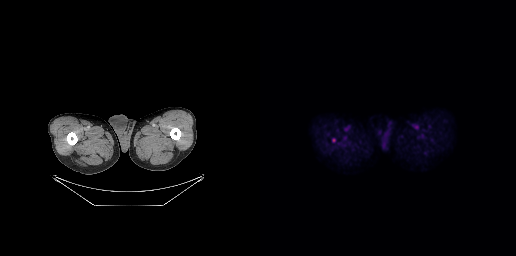
{"modality":"PSMA PET/CT","view":"axial","tracer":"18F","image_size":[516,256],"boxes_on":"pet_panel","coord_format":"x0,y0,x1,y1","psma_avid_lesions":false}